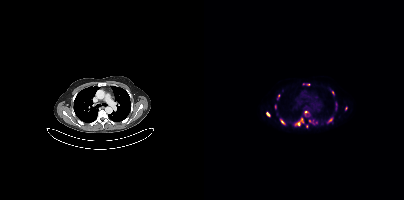
Coordinates are pixels of the whole 404×200 image, on the PET (right) panel. (showing 14 of 16 foci) PSMA-avid tumor lesion bounding boxes (x1, y1, x2, y2): x1=295 y1=122 x2=300 y2=125; x1=328 y1=118 x2=332 y2=122; x1=280 y1=119 x2=284 y2=123; x1=301 y1=118 x2=304 y2=123; x1=336 y1=103 x2=337 y2=109; x1=267 y1=112 x2=269 y2=116. Small PSMA-avid foci (2 to 4 PET voxels across) near (center x, center y): (346, 108); (306, 112); (309, 121); (308, 84); (332, 92); (275, 106); (303, 83); (316, 122).